Paired axial CT (left) and PSMA PET (right), [68Ga]Ga-PSMA-11 tracer.
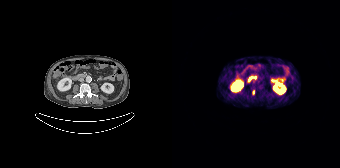
Coordinates are pixels of the whole 340×168 image, on the PET (right) panel. PSMA-avid tumor lesion bounding box (x1, y1, x2, y2): x1=252 y1=90 x2=254 y2=94.